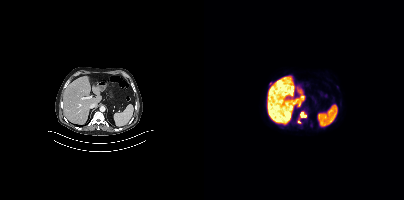
{"modality":"PSMA PET/CT","view":"axial","tracer":"[18F]PSMA-1007","image_size":[404,200],"boxes_on":"pet_panel","coord_format":"x0,y0,x1,y1","lesion_bboxes":[[297,111,306,123]]}